Technique: Two-panel axial: CT | PSMA PET, 18F tracer.
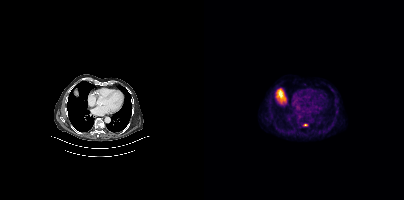
Findings: Coordinates are pixels of the whole 404×200 image, on the PET (right) panel. Small PSMA-avid focus (2 to 4 PET voxels across) near (center x, center y): (305, 124).